- Paired axial CT (left) and PSMA PET (right), 18F tracer
- PET matrix 256×256, 2.7 mm in-plane voxel size
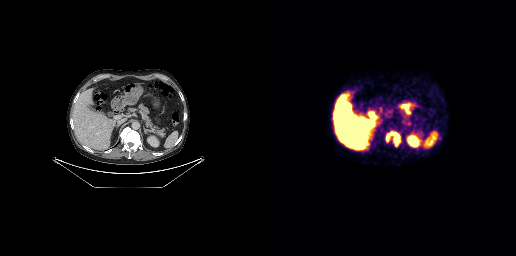
Findings: Coordinates are pixels of the whole 516×256 image, on the PET (right) panel. PSMA-avid tumor lesion bounding box (x0,y0,x1,y1): [385,130,400,146].